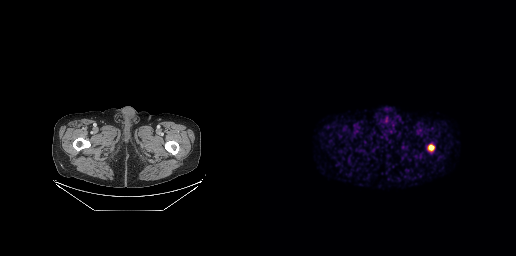
Technique: Left: CT. Right: PSMA PET, same axial level, [68Ga]Ga-PSMA-11 tracer. acquired on GE Discovery 690. slice 32 of 263.
Findings: Coordinates are pixels of the whole 516×256 image, on the PET (right) panel. PSMA-avid tumor lesion bounding box (x0,y0,x1,y1): [428,145,434,150].